- Two-panel axial: CT | PSMA PET, [18F]PSMA-1007 tracer
- acquired on Siemens Biograph mCT Flow 20
- slice 40 of 425
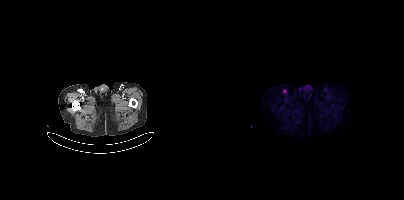
Findings: Coordinates are pixels of the whole 404×200 image, on the PET (right) panel. Small PSMA-avid focus (2 to 4 PET voxels across) near (center x, center y): (284, 90).